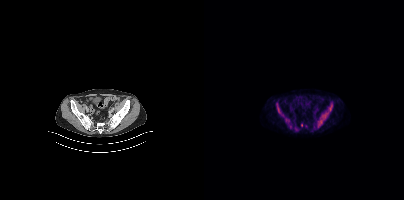
Coordinates are pixels of the whole 404×200 image, on the PET (right) panel. PSMA-avid tumor lesion bounding boxes (x1, y1, x2, y2): x1=318 y1=112 x2=328 y2=127; x1=277 y1=108 x2=283 y2=116; x1=329 y1=104 x2=332 y2=111; x1=285 y1=118 x2=289 y2=122. Small PSMA-avid focus (2 to 4 PET voxels across) near (center x, center y): (290, 126).